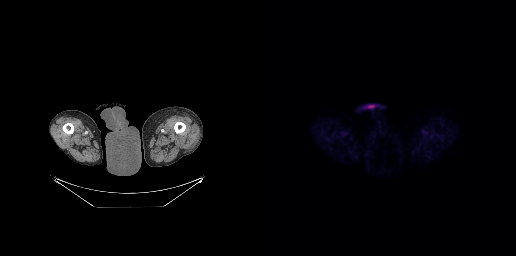
Findings: No tumor lesions annotated on this slice.
- Left: CT. Right: PSMA PET, same axial level, 18F-PSMA tracer
- slice position z = -1035 mm
- PET matrix 256×256, 2.7 mm in-plane voxel size